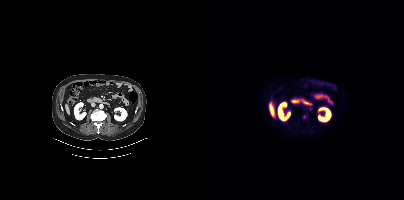
Left: CT. Right: PSMA PET, same axial level, [18F]PSMA-1007 tracer. Slice 203 of 450. Only PSMA-avid lesion pieces thinner than 2 PET voxels on this slice (not listed).